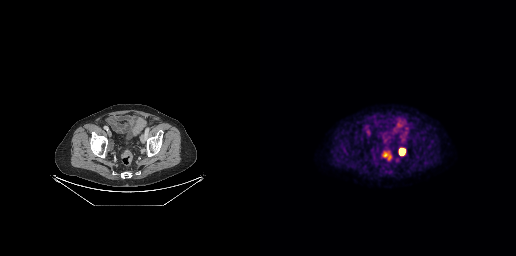
- Two-panel axial: CT | PSMA PET, 18F tracer
- slice 67 of 263
- PET matrix 256×256, 2.7 mm in-plane voxel size
Findings: Coordinates are pixels of the whole 516×256 image, on the PET (right) panel. PSMA-avid tumor lesion bounding box (x0, y0)-(x1, y1): (399, 148)-(405, 155).